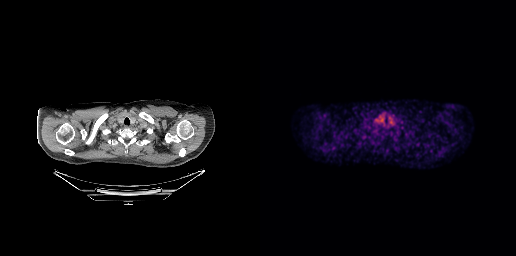
Paired axial CT (left) and PSMA PET (right), [18F]PSMA-1007 tracer. No tumor lesions annotated on this slice.